Technique: Paired axial CT (left) and PSMA PET (right), [18F]PSMA-1007 tracer. slice position z = -760 mm. PET matrix 256×256, 2.7 mm in-plane voxel size.
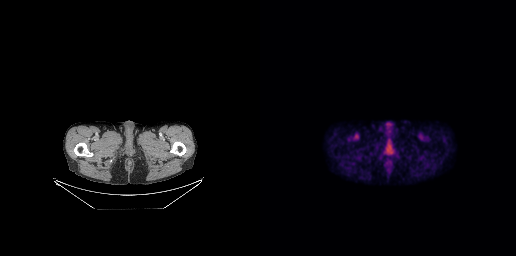
Findings: Coordinates are pixels of the whole 516×256 image, on the PET (right) panel. Small PSMA-avid focus (2 to 4 PET voxels across) near (center x, center y): (389, 159).